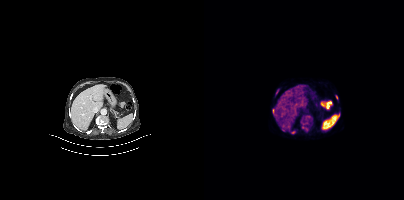
{"image_size":[404,200],"boxes_on":"pet_panel","coord_format":"x0,y0,x1,y1","partial":true,"lesion_bboxes":[[303,127,307,131],[272,109,274,114],[291,131,295,133],[276,89,278,93]],"modality":"PSMA PET/CT","view":"axial","tracer":"68Ga"}